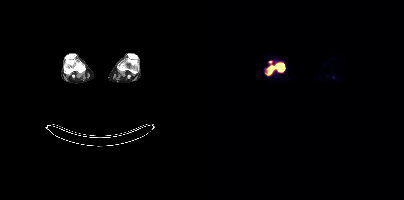
Coordinates are pixels of the whole 404×200 image, on the PET (right) panel. PSMA-avid tumor lesion bounding box (x0,y0,x1,y1): [266,61,285,74]. Paired axial CT (left) and PSMA PET (right), [18F]PSMA-1007 tracer. Acquired on Siemens Biograph mCT Flow 20. Slice 298 of 963.